Left: CT. Right: PSMA PET, same axial level, 18F-PSMA tracer. Slice 315 of 442.
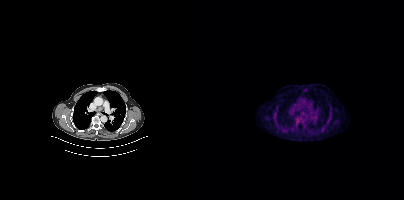
No tumor lesions annotated on this slice.